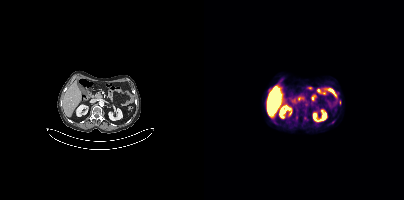
{"modality":"PSMA PET/CT","view":"axial","tracer":"[18F]PSMA-1007","image_size":[404,200],"boxes_on":"pet_panel","coord_format":"x0,y0,x1,y1","lesion_bboxes":[],"small_foci_centers":[[339,102]]}